modality: PSMA PET/CT | tracer: 18F | view: axial | PET matrix: 256×256
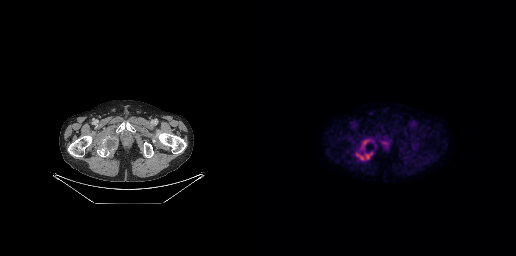
Coordinates are pixels of the whole 516×256 image, on the PET (right) panel. PSMA-avid tumor lesion bounding boxes (x1, y1, x2, y2): x1=365 y1=152 x2=372 y2=158; x1=362 y1=140 x2=368 y2=147; x1=356 y1=153 x2=363 y2=159.